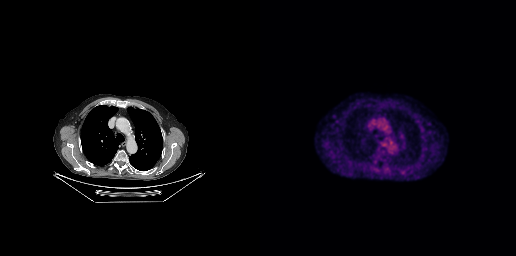
This slice has no annotated PSMA-avid lesion.